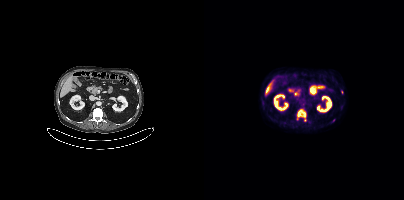
Findings: Coordinates are pixels of the whole 404×200 image, on the PET (right) panel. PSMA-avid tumor lesion bounding box (x0, y0)-(x1, y1): (297, 109)-(305, 119). Small PSMA-avid foci (2 to 4 PET voxels across) near (center x, center y): (341, 92) | (304, 120).
- Left: CT. Right: PSMA PET, same axial level, 18F tracer
- slice 183 of 387